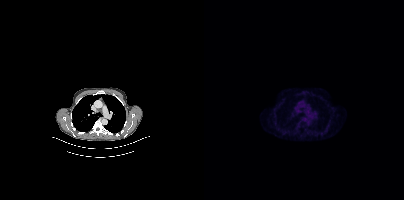
- Paired axial CT (left) and PSMA PET (right), [18F]PSMA-1007 tracer
- PET matrix 200×200, 4.1 mm in-plane voxel size
Findings: This slice has no annotated PSMA-avid lesion.